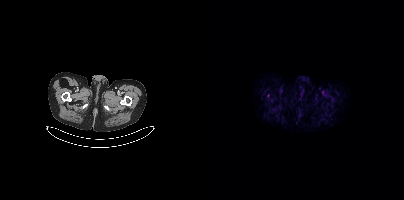
Left: CT. Right: PSMA PET, same axial level, 18F tracer. Acquired on Siemens Biograph mCT Flow 20. Slice 17 of 381. Negative for PSMA-avid disease on this slice.